Left: CT. Right: PSMA PET, same axial level, 18F-PSMA tracer. Slice position z = -1355 mm. PET matrix 200×200, 4.1 mm in-plane voxel size.
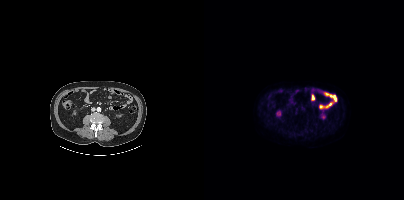
This slice has no annotated PSMA-avid lesion.